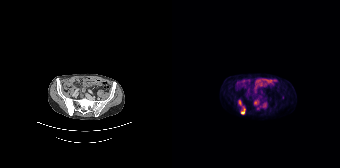
Coordinates are pixels of the whole 340×168 image, on the PET (right) panel. (showing 4 of 5 foci) PSMA-avid tumor lesion bounding boxes (x0,y0,x1,y1): [238,100,245,114], [263,102,267,107]. Small PSMA-avid foci (2 to 4 PET voxels across) near (center x, center y): (282, 97), (255, 102).